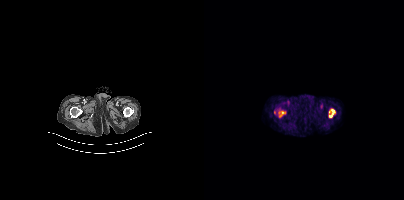
{"modality":"PSMA PET/CT","view":"axial","tracer":"[18F]PSMA-1007","image_size":[404,200],"boxes_on":"pet_panel","coord_format":"x0,y0,x1,y1","lesion_bboxes":[[278,109,285,117]],"small_foci_centers":[[274,112]]}